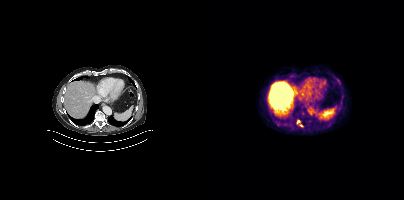
Paired axial CT (left) and PSMA PET (right), [18F]PSMA-1007 tracer. PET matrix 200×200, 4.1 mm in-plane voxel size. Coordinates are pixels of the whole 404×200 image, on the PET (right) panel. Small PSMA-avid foci (2 to 4 PET voxels across) near (center x, center y): (298, 121) | (301, 125).